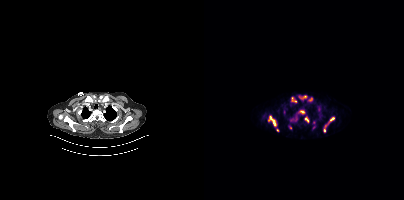
{"image_size":[404,200],"boxes_on":"pet_panel","coord_format":"x0,y0,x1,y1","lesion_bboxes":[[268,116,276,126],[291,115,297,122],[291,97,296,102],[299,96,306,99],[298,110,304,113],[305,117,308,122],[309,97,312,101],[330,117,334,121],[323,122,328,131]],"small_foci_centers":[[318,107],[277,130],[290,127],[313,122],[313,127]],"modality":"PSMA PET/CT","view":"axial","tracer":"68Ga-PSMA"}